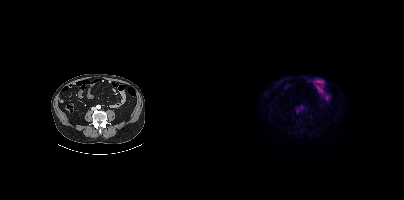
This slice has no annotated PSMA-avid lesion.